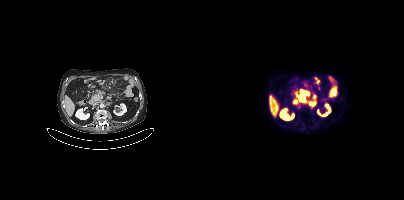
- Two-panel axial: CT | PSMA PET, 18F tracer
- acquired on Siemens Biograph mCT Flow 20
- slice position z = 150 mm
- PET matrix 200×200, 4.1 mm in-plane voxel size
Findings: Coordinates are pixels of the whole 404×200 image, on the PET (right) panel. PSMA-avid tumor lesion bounding boxes (x1, y1, x2, y2): x1=296 y1=90 x2=309 y2=101; x1=309 y1=102 x2=315 y2=105; x1=313 y1=94 x2=316 y2=98.